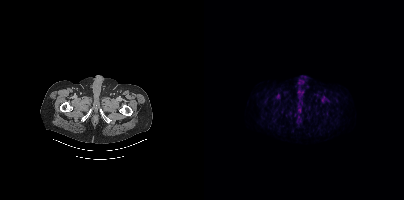
{"modality":"PSMA PET/CT","view":"axial","tracer":"18F","image_size":[404,200],"boxes_on":"pet_panel","coord_format":"x0,y0,x1,y1","lesion_bboxes":[],"small_foci_centers":[[327,99]]}